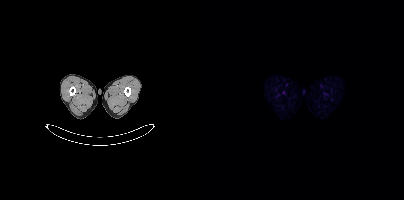
This slice has no annotated PSMA-avid lesion.
modality: PSMA PET/CT | tracer: [18F]PSMA-1007 | view: axial | PET matrix: 200×200